Two-panel axial: CT | PSMA PET, 68Ga-PSMA tracer. Slice position z = -985 mm.
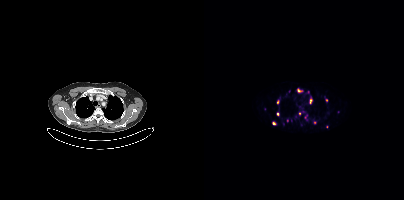
Coordinates are pixels of the whole 404×200 image, on the PET (right) panel. PSMA-avid tumor lesion bounding boxes (partial; 4 more foci not listed):
| # | x0 | y0 | x1 | y1 |
|---|---|---|---|---|
| 1 | 310 | 99 | 311 | 103 |
Small PSMA-avid foci (2 to 4 PET voxels across) near (center x, center y): (278, 101); (308, 92); (326, 98); (298, 90); (277, 113); (299, 114); (305, 117); (287, 120); (314, 122); (273, 123); (289, 91); (326, 126).